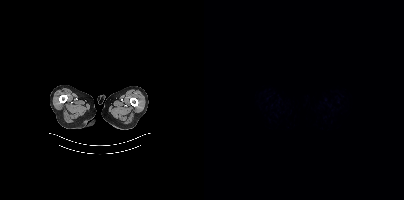
Findings: This slice has no annotated PSMA-avid lesion.
Technique: Left: CT. Right: PSMA PET, same axial level, 18F-PSMA tracer. acquired on Siemens Biograph mCT Flow 20. slice 10 of 395.